Any black rectangle over the head is a privacy mask, not anatomy.
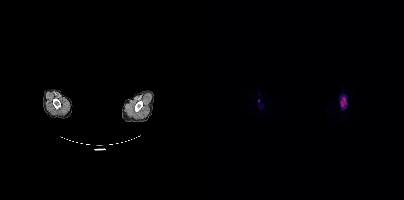
Coordinates are pixels of the whole 404×200 image, on the PET (right) panel. PSMA-avid tumor lesion bounding box (x0,y0,x1,y1): [340,95,347,109]. Small PSMA-avid focus (2 to 4 PET voxels across) near (center x, center y): (258, 100).